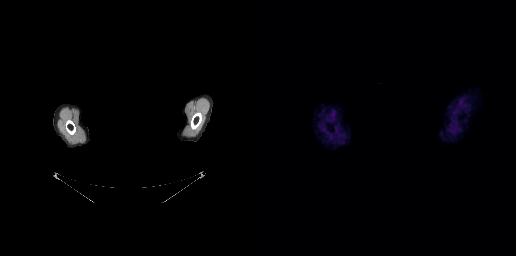
This slice has no annotated PSMA-avid lesion. A rectangle over the head was blacked out to remove identifiable facial features. Two-panel axial: CT | PSMA PET, 18F-PSMA tracer. PET matrix 256×256, 2.7 mm in-plane voxel size.